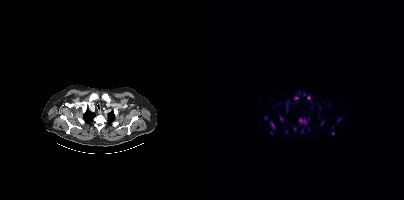
Coordinates are pixels of the whole 404×200 image, on the PET (right) panel. (showing 15 of 18 foci) PSMA-avid tumor lesion bounding boxes (x1, y1, x2, y2): x1=299 y1=118 x2=306 y2=124 | x1=270 y1=121 x2=275 y2=129 | x1=294 y1=96 x2=298 y2=100 | x1=307 y1=95 x2=310 y2=101 | x1=286 y1=102 x2=287 y2=110 | x1=294 y1=127 x2=296 y2=131 | x1=321 y1=121 x2=324 y2=125. Small PSMA-avid foci (2 to 4 PET voxels across) near (center x, center y): (338, 119) | (265, 117) | (333, 133) | (286, 131) | (302, 131) | (271, 132) | (332, 127) | (308, 129).